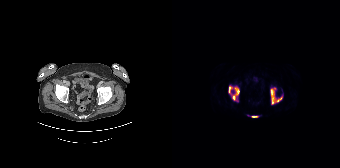
Coordinates are pixels of the whole 340×168 image, on the PET (right) panel. (showing 3 of 4 foci) PSMA-avid tumor lesion bounding boxes (x0, y0)-(x1, y1): (228, 85)-(239, 101); (270, 87)-(282, 104); (251, 116)-(258, 117).